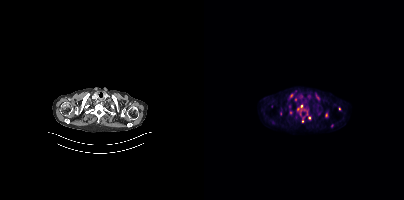
{"modality":"PSMA PET/CT","view":"axial","tracer":"18F","image_size":[404,200],"boxes_on":"pet_panel","coord_format":"x0,y0,x1,y1","partial":true,"lesion_bboxes":[[297,104,310,119],[302,117,304,122]],"small_foci_centers":[[317,96],[273,122],[280,113],[291,95],[290,112],[326,115]]}